Two-panel axial: CT | PSMA PET, 68Ga-PSMA tracer. Acquired on Siemens Biograph mCT Flow 20. PET matrix 200×200, 4.1 mm in-plane voxel size.
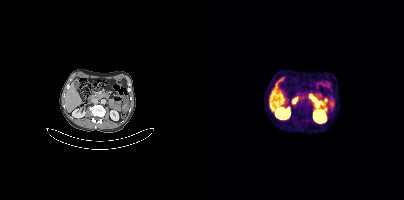
No tumor lesions annotated on this slice.